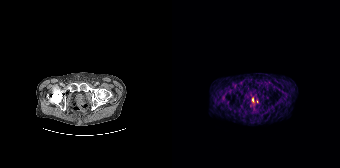
Coordinates are pixels of the whole 340×168 image, on the PET (right) panel. PSMA-avid tumor lesion bounding box (x0, y0)-(x1, y1): (252, 98)-(253, 102). Small PSMA-avid focus (2 to 4 PET voxels across) near (center x, center y): (257, 101). Two-panel axial: CT | PSMA PET, 68Ga tracer. Acquired on Siemens Biograph 64-4R TruePoint.